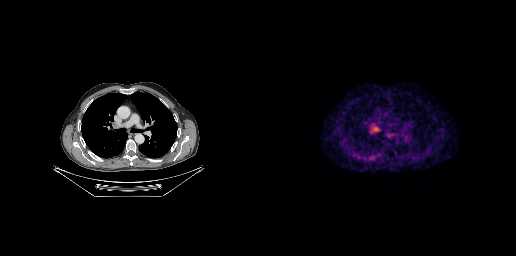
{"modality":"PSMA PET/CT","view":"axial","tracer":"[68Ga]Ga-PSMA-11","image_size":[516,256],"boxes_on":"pet_panel","coord_format":"x0,y0,x1,y1","partial":true,"lesion_bboxes":[[372,125,377,130]]}